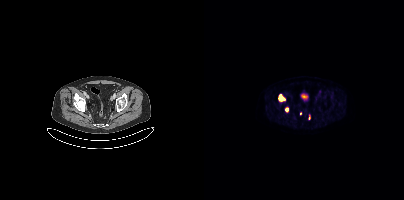
Coordinates are pixels of the whole 404×200 image, on the PET (right) panel. PSMA-avid tumor lesion bounding boxes:
| # | x0 | y0 | x1 | y1 |
|---|---|---|---|---|
| 1 | 279 | 95 | 284 | 100 |
Small PSMA-avid focus (2 to 4 PET voxels across) near (center x, center y): (287, 109).
Paired axial CT (left) and PSMA PET (right), [18F]PSMA-1007 tracer. Slice position z = -889 mm.